Paired axial CT (left) and PSMA PET (right), 18F-PSMA tracer. Acquired on Siemens Biograph mCT Flow 20. PET matrix 200×200, 4.1 mm in-plane voxel size.
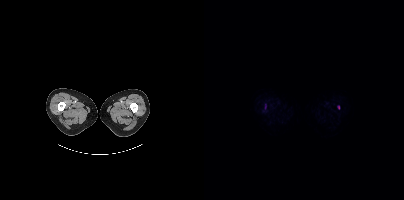
Coordinates are pixels of the whole 404×200 image, on the PET (right) panel. Small PSMA-avid focus (2 to 4 PET voxels across) near (center x, center y): (338, 107).